Left: CT. Right: PSMA PET, same axial level, [18F]PSMA-1007 tracer. Slice 392 of 438. PET matrix 200×200, 4.1 mm in-plane voxel size. The head region is masked for de-identification.
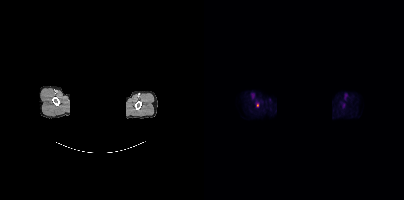
Coordinates are pixels of the whole 404×200 image, on the PET (right) panel. Small PSMA-avid focus (2 to 4 PET voxels across) near (center x, center y): (257, 105).